Technique: Paired axial CT (left) and PSMA PET (right), 18F-PSMA tracer.
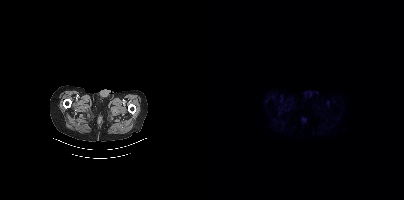
Findings: No PSMA-avid tumor lesions on this slice.